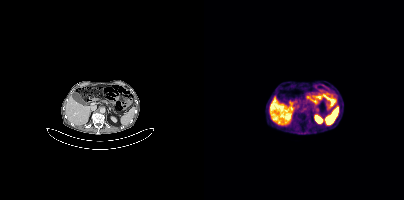
Coordinates are pixels of the whole 404×200 image, on the PET (right) panel. Small PSMA-avid focus (2 to 4 PET voxels across) near (center x, center y): (317, 109). Paired axial CT (left) and PSMA PET (right), [68Ga]Ga-PSMA-11 tracer. Slice 213 of 413.